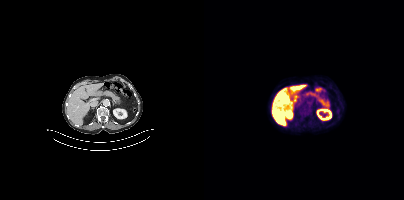
modality: PSMA PET/CT | tracer: 18F-PSMA | view: axial
This slice has no annotated PSMA-avid lesion.